Left: CT. Right: PSMA PET, same axial level, 18F-PSMA tracer. Acquired on Siemens Biograph mCT Flow 20. Slice 247 of 401.
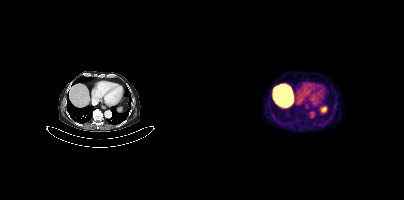
No PSMA-avid tumor lesions on this slice.